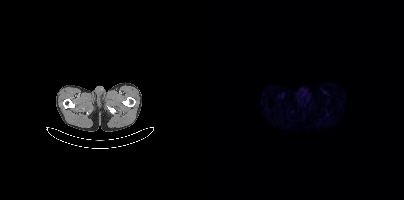
This slice has no annotated PSMA-avid lesion.